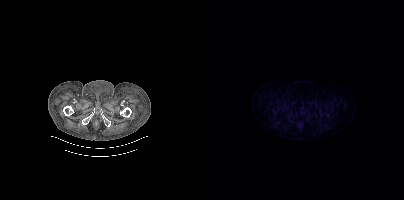
This slice has no annotated PSMA-avid lesion.
modality: PSMA PET/CT | tracer: [18F]PSMA-1007 | view: axial